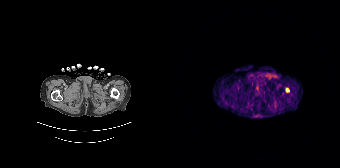
modality: PSMA PET/CT | tracer: 68Ga | view: axial | PET matrix: 168×168
Coordinates are pixels of the whole 340×168 image, on the PET (right) panel. Small PSMA-avid focus (2 to 4 PET voxels across) near (center x, center y): (287, 89).